Two-panel axial: CT | PSMA PET, [18F]PSMA-1007 tracer. Acquired on Siemens Biograph mCT Flow 20. PET matrix 200×200, 4.1 mm in-plane voxel size. A rectangle over the head was blacked out to remove identifiable facial features.
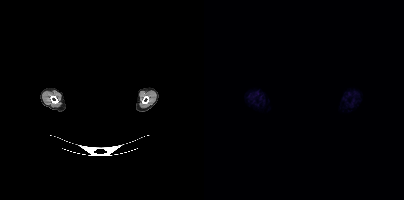
Negative for PSMA-avid disease on this slice.